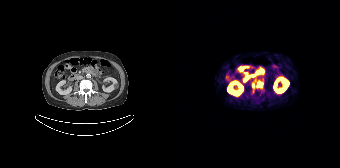
Findings: Coordinates are pixels of the whole 340×168 image, on the PET (right) panel. (showing 1 of 2 foci) PSMA-avid tumor lesion bounding box (x0,y0,x1,y1): [252,80,263,88].
Technique: Paired axial CT (left) and PSMA PET (right), 68Ga tracer. acquired on Siemens Biograph 64-4R TruePoint. slice 64 of 165. PET matrix 168×168, 4.1 mm in-plane voxel size.